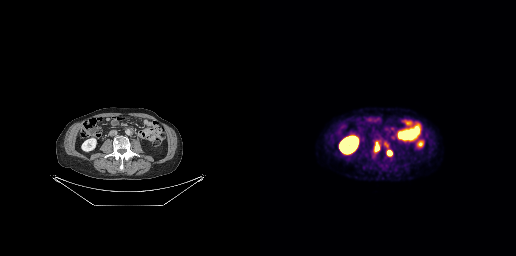
Two-panel axial: CT | PSMA PET, 18F-PSMA tracer. Acquired on GE Discovery 690.
Coordinates are pixels of the whole 516×256 image, on the PET (right) panel. PSMA-avid tumor lesion bounding boxes:
| # | x0 | y0 | x1 | y1 |
|---|---|---|---|---|
| 1 | 372 | 140 | 379 | 159 |
| 2 | 381 | 139 | 389 | 147 |
| 3 | 387 | 150 | 392 | 156 |
| 4 | 384 | 127 | 388 | 131 |